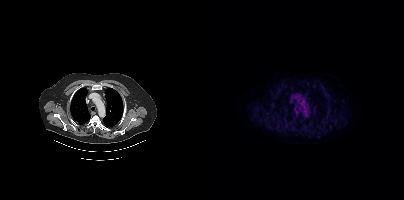
- Two-panel axial: CT | PSMA PET, 18F-PSMA tracer
- acquired on Siemens Biograph mCT Flow 20
- slice position z = -967 mm
- PET matrix 200×200, 4.1 mm in-plane voxel size
Findings: Negative for PSMA-avid disease on this slice.